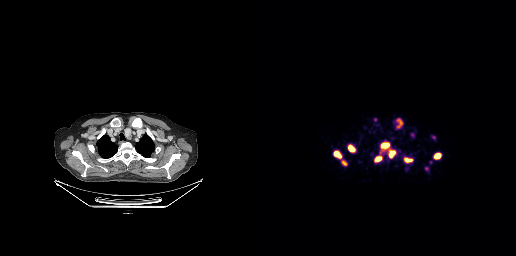
Findings: Coordinates are pixels of the whole 516×256 image, on the PET (right) panel. PSMA-avid tumor lesion bounding boxes (x0,y0,x1,y1): [396,118,403,126]; [334,151,341,157]; [382,143,388,148]; [434,153,440,158]; [349,146,354,151]; [376,157,380,160]; [390,152,394,156]. Small PSMA-avid foci (2 to 4 PET voxels across) near (center x, center y): (406, 160); (344, 163).
Technique: Paired axial CT (left) and PSMA PET (right), [68Ga]Ga-PSMA-11 tracer.